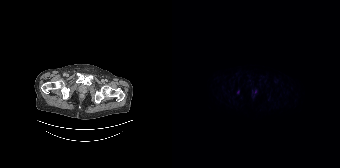
Coordinates are pixels of the whole 340×168 image, on the PET (right) panel. Small PSMA-avid focus (2 to 4 PET voxels across) near (center x, center y): (238, 92). Two-panel axial: CT | PSMA PET, 18F tracer. Acquired on Siemens Biograph 64-4R TruePoint. Slice 35 of 165. PET matrix 168×168, 4.1 mm in-plane voxel size.